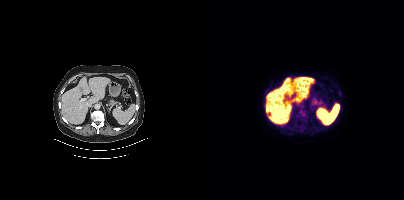
Findings: Coordinates are pixels of the whole 404×200 image, on the PET (right) panel. PSMA-avid tumor lesion bounding boxes (x0, y0)-(x1, y1): (296, 110)-(307, 121) | (295, 122)-(299, 126). Small PSMA-avid focus (2 to 4 PET voxels across) near (center x, center y): (340, 93).
- Paired axial CT (left) and PSMA PET (right), 18F tracer
- PET matrix 200×200, 4.1 mm in-plane voxel size